modality: PSMA PET/CT | tracer: 18F | view: axial
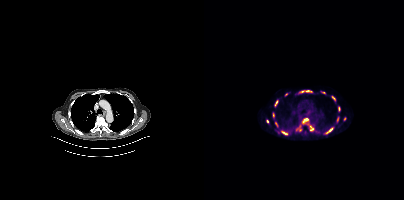
Coordinates are pixels of the whole 404×200 image, on the PET (right) panel. (showing 14 of 15 foci) PSMA-avid tumor lesion bounding boxes (x0, y0)-(x1, y1): (298, 90)-(312, 94); (302, 118)-(308, 123); (308, 124)-(313, 131); (281, 131)-(287, 134); (275, 100)-(278, 106); (326, 128)-(332, 133); (332, 96)-(335, 100); (338, 106)-(340, 110); (273, 112)-(274, 117); (266, 119)-(268, 123); (296, 128)-(301, 131); (275, 122)-(277, 126). Small PSMA-avid foci (2 to 4 PET voxels across) near (center x, center y): (323, 92); (344, 119).